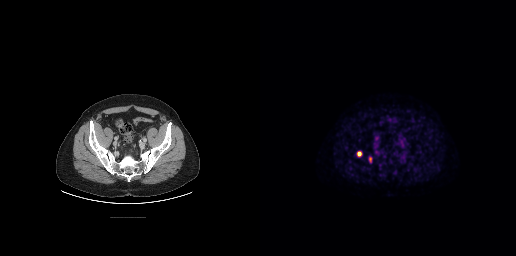
Technique: Two-panel axial: CT | PSMA PET, [18F]PSMA-1007 tracer. slice position z = -658 mm.
Findings: Coordinates are pixels of the whole 516×256 image, on the PET (right) panel. PSMA-avid tumor lesion bounding boxes (x1, y1, x2, y2): x1=357 y1=151 x2=361 y2=156 / x1=369 y1=157 x2=371 y2=162.